- Paired axial CT (left) and PSMA PET (right), [68Ga]Ga-PSMA-11 tracer
- acquired on Siemens Biograph mCT Flow 20
- slice position z = 379 mm
- PET matrix 200×200, 4.1 mm in-plane voxel size
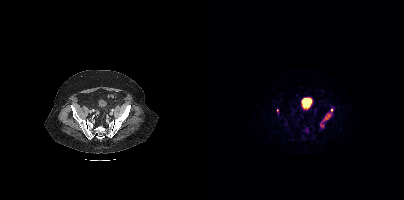
Findings: Coordinates are pixels of the whole 404×200 image, on the PET (right) panel. (showing 1 of 2 foci) PSMA-avid tumor lesion bounding box (x1, y1, x2, y2): x1=320 y1=108 x2=333 y2=126.